- Two-panel axial: CT | PSMA PET, 18F-PSMA tracer
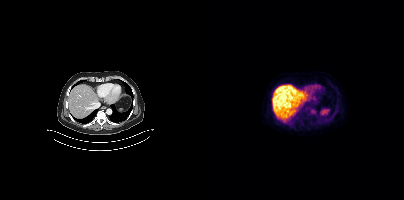
Findings: No tumor lesions annotated on this slice.